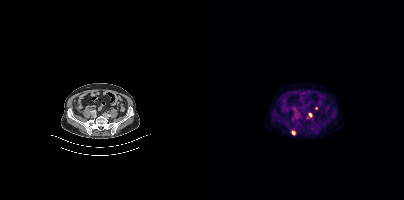
Findings: Coordinates are pixels of the whole 404×200 image, on the PET (right) panel. PSMA-avid tumor lesion bounding box (x0, y0)-(x1, y1): (291, 130)-(296, 135). Small PSMA-avid focus (2 to 4 PET voxels across) near (center x, center y): (310, 114).
- Paired axial CT (left) and PSMA PET (right), [18F]PSMA-1007 tracer
- acquired on Siemens Biograph mCT Flow 20